Left: CT. Right: PSMA PET, same axial level, [18F]PSMA-1007 tracer. Acquired on Siemens Biograph mCT Flow 20. Slice 108 of 442.
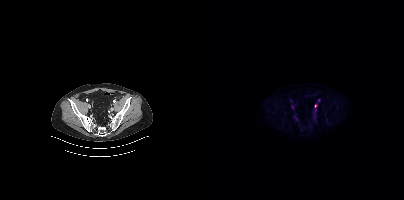
Coordinates are pixels of the whole 404×200 image, on the PET (right) panel. (showing 1 of 2 foci) Small PSMA-avid focus (2 to 4 PET voxels across) near (center x, center y): (315, 105).